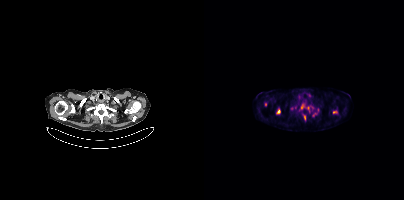
{"modality":"PSMA PET/CT","view":"axial","tracer":"18F-PSMA","image_size":[404,200],"boxes_on":"pet_panel","coord_format":"x0,y0,x1,y1","partial":true,"lesion_bboxes":[[276,109,280,113],[301,104,304,109]],"small_foci_centers":[[334,112],[308,107],[292,108],[304,117]]}